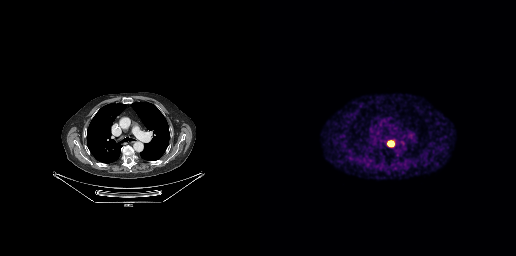
Coordinates are pixels of the whole 516×256 image, on the PET (right) panel. Small PSMA-avid focus (2 to 4 PET voxels across) near (center x, center y): (390, 142).